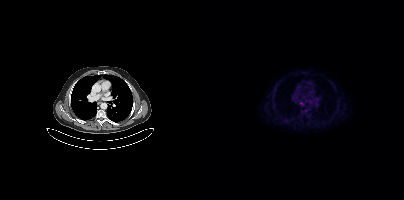
Two-panel axial: CT | PSMA PET, 18F tracer. Acquired on Siemens Biograph mCT Flow 20. Slice position z = -350 mm. PET matrix 200×200, 4.1 mm in-plane voxel size. Coordinates are pixels of the whole 404×200 image, on the PET (right) panel. Small PSMA-avid focus (2 to 4 PET voxels across) near (center x, center y): (302, 104).